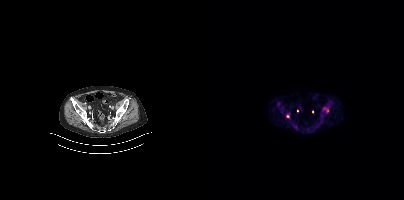
Two-panel axial: CT | PSMA PET, 18F-PSMA tracer. Acquired on Siemens Biograph mCT Flow 20.
Coordinates are pixels of the whole 404×200 image, on the PET (right) panel. PSMA-avid tumor lesion bounding boxes:
| # | x0 | y0 | x1 | y1 |
|---|---|---|---|---|
| 1 | 277 | 102 | 283 | 110 |
| 2 | 323 | 107 | 328 | 112 |
| 3 | 286 | 113 | 289 | 118 |
Small PSMA-avid focus (2 to 4 PET voxels across) near (center x, center y): (295, 125).